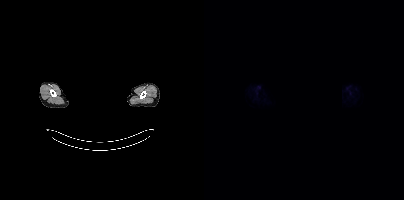
Findings: Negative for PSMA-avid disease on this slice.
Technique: Left: CT. Right: PSMA PET, same axial level, 18F tracer. acquired on Siemens Biograph mCT Flow 20. slice position z = -831 mm. PET matrix 200×200, 4.1 mm in-plane voxel size.
Note: The face region was removed for patient privacy by blanking a rectangle over the head.